- Two-panel axial: CT | PSMA PET, 18F-PSMA tracer
- slice position z = -1020 mm
- PET matrix 200×200, 4.1 mm in-plane voxel size
- facial anatomy redacted by setting a rectangular region of the head to black
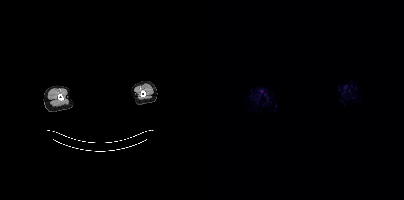
Findings: Negative for PSMA-avid disease on this slice.